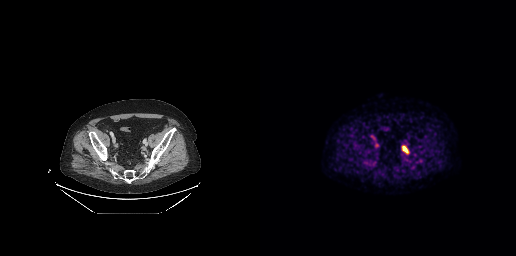
{"modality":"PSMA PET/CT","view":"axial","tracer":"[18F]PSMA-1007","image_size":[516,256],"boxes_on":"pet_panel","coord_format":"x0,y0,x1,y1","lesion_bboxes":[[402,146,408,153]],"small_foci_centers":[[377,145]]}